Two-panel axial: CT | PSMA PET, 18F-PSMA tracer. Acquired on Siemens Biograph mCT Flow 20.
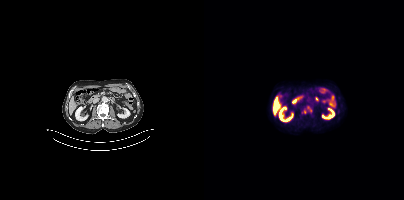
Coordinates are pixels of the whole 404×200 image, on the PET (right) panel. Small PSMA-avid foci (2 to 4 PET voxels across) near (center x, center y): (308, 107); (304, 111).